modality: PSMA PET/CT | tracer: [18F]PSMA-1007 | view: axial | PET matrix: 200×200
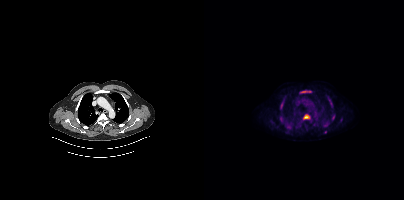
Coordinates are pixels of the whole 404×200 image, on the PET (right) panel. PSMA-avid tumor lesion bounding boxes (x0,y0,x1,y1): [303,115,309,118], [328,98,332,106], [280,102,283,108], [332,115,334,120], [285,124,288,128], [301,91,307,92]. Small PSMA-avid focus (2 to 4 PET voxels across) near (center x, center y): (325, 132).